- Paired axial CT (left) and PSMA PET (right), 68Ga tracer
- acquired on Siemens Biograph mCT Flow 20
- slice position z = -685 mm
- PET matrix 200×200, 4.1 mm in-plane voxel size
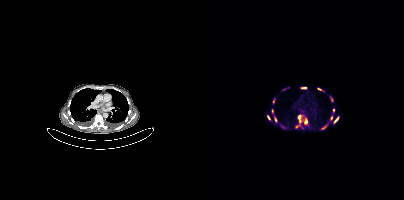
Findings: Coordinates are pixels of the whole 404×200 image, on the PET (right) panel. (showing 14 of 17 foci) PSMA-avid tumor lesion bounding boxes (x0, y0)-(x1, y1): (298, 115)-(301, 122); (304, 118)-(307, 124); (322, 124)-(327, 128); (334, 117)-(338, 122); (317, 88)-(322, 90); (302, 87)-(306, 88); (273, 99)-(275, 103). Small PSMA-avid foci (2 to 4 PET voxels across) near (center x, center y): (332, 99); (268, 117); (275, 119); (331, 118); (281, 126); (333, 109); (296, 126).